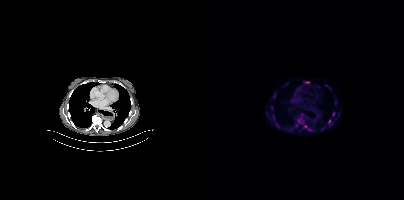
{"image_size":[404,200],"boxes_on":"pet_panel","coord_format":"x0,y0,x1,y1","partial":true,"lesion_bboxes":[[305,81,309,83]],"small_foci_centers":[[329,121],[305,126],[273,117],[333,114],[298,121],[309,129],[277,125]],"modality":"PSMA PET/CT","view":"axial","tracer":"18F-PSMA"}